Paired axial CT (left) and PSMA PET (right), [18F]PSMA-1007 tracer. Slice 20 of 299. PET matrix 256×256, 2.7 mm in-plane voxel size.
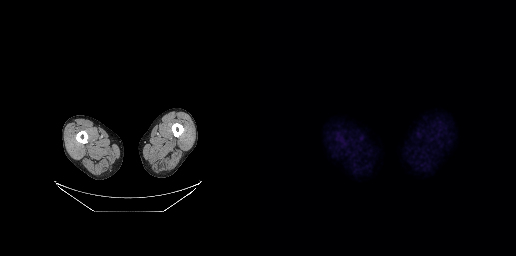
Negative for PSMA-avid disease on this slice.